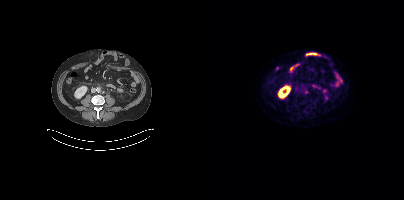
Findings: Coordinates are pixels of the whole 404×200 image, on the PET (right) panel. PSMA-avid tumor lesion bounding box (x1, y1, x2, y2): x1=304 y1=90 x2=308 y2=93.
Technique: Two-panel axial: CT | PSMA PET, 18F-PSMA tracer. acquired on Siemens Biograph mCT Flow 20. slice 178 of 435. PET matrix 200×200, 4.1 mm in-plane voxel size.